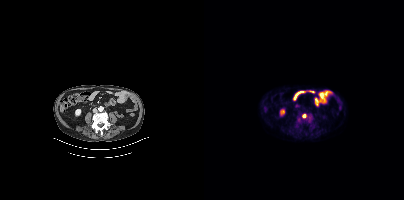
{"modality":"PSMA PET/CT","view":"axial","tracer":"[18F]PSMA-1007","image_size":[404,200],"boxes_on":"pet_panel","coord_format":"x0,y0,x1,y1","lesion_bboxes":[],"small_foci_centers":[[304,115]]}